Paired axial CT (left) and PSMA PET (right), 18F-PSMA tracer. Slice 781 of 963.
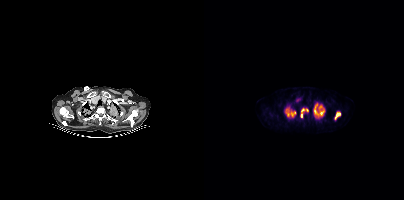
Coordinates are pixels of the whole 404×200 image, on the PET (right) panel. (showing 6 of 7 foci) PSMA-avid tumor lesion bounding boxes (x0, y0)-(x1, y1): (314, 104)-(324, 117) | (335, 112)-(340, 119) | (301, 108)-(304, 117) | (291, 112)-(295, 116) | (286, 112)-(289, 116). Small PSMA-avid focus (2 to 4 PET voxels across) near (center x, center y): (307, 110).